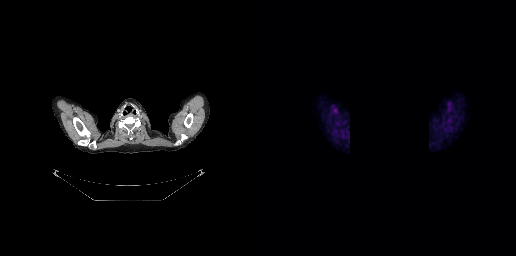
Privacy masking, with the pixels inside a rectangle set to black. Two-panel axial: CT | PSMA PET, 18F tracer. PET matrix 256×256, 2.7 mm in-plane voxel size. This slice has no annotated PSMA-avid lesion.